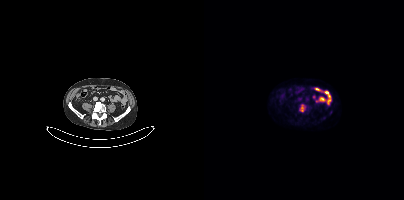
Left: CT. Right: PSMA PET, same axial level, 18F tracer. Slice 135 of 391. PET matrix 200×200, 4.1 mm in-plane voxel size. Coordinates are pixels of the whole 404×200 image, on the PET (right) panel. PSMA-avid tumor lesion bounding box (x1, y1, x2, y2): x1=300 y1=104 x2=304 y2=111.